- Left: CT. Right: PSMA PET, same axial level, [18F]PSMA-1007 tracer
- slice position z = -1320 mm
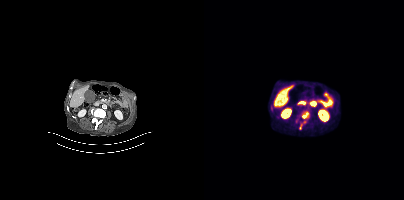
Findings: Coordinates are pixels of the whole 404×200 image, on the PET (right) panel. PSMA-avid tumor lesion bounding box (x0, y0)-(x1, y1): (296, 111)-(309, 129).